Paired axial CT (left) and PSMA PET (right), 18F tracer. PET matrix 200×200, 4.1 mm in-plane voxel size.
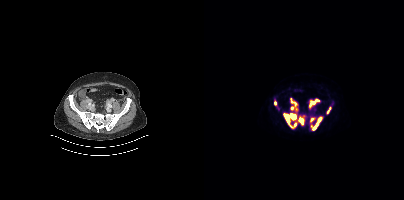
Coordinates are pixels of the whole 404×200 image, on the PET (right) panel. (showing 8 of 9 foci) PSMA-avid tumor lesion bounding boxes (x0,y0,x1,y1): [283,113,296,128], [311,116,322,130], [290,98,297,110], [309,99,319,107], [298,116,304,125], [327,107,331,113], [310,118,314,121], [274,101,276,105].